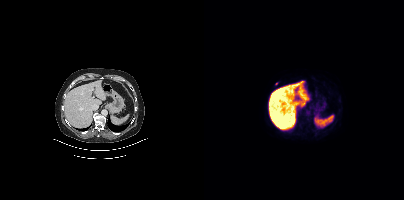
Coordinates are pixels of the whole 404×200 image, on the PET (right) panel. Small PSMA-avid focus (2 to 4 PET voxels across) near (center x, center y): (276, 83).